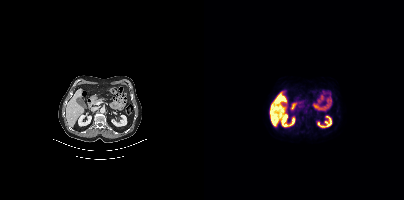
No PSMA-avid tumor lesions on this slice. Left: CT. Right: PSMA PET, same axial level, 18F-PSMA tracer. Slice 201 of 405.